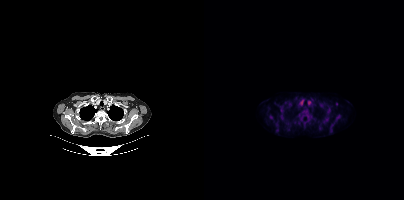
{"modality":"PSMA PET/CT","view":"axial","tracer":"[18F]PSMA-1007","image_size":[404,200],"boxes_on":"pet_panel","coord_format":"x0,y0,x1,y1","partial":true,"lesion_bboxes":[],"small_foci_centers":[[329,109],[271,117],[281,110],[281,117]]}